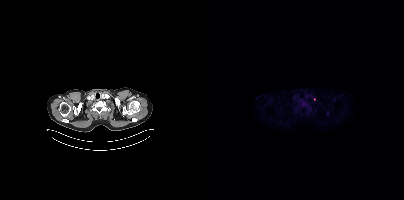
Findings: Coordinates are pixels of the whole 404×200 image, on the PET (right) panel. Small PSMA-avid focus (2 to 4 PET voxels across) near (center x, center y): (314, 99).
- Two-panel axial: CT | PSMA PET, 18F-PSMA tracer
- slice position z = -913 mm